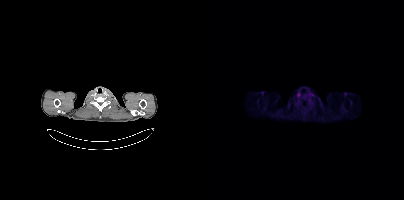
Left: CT. Right: PSMA PET, same axial level, [18F]PSMA-1007 tracer. Acquired on Siemens Biograph mCT Flow 20. Slice 350 of 417. PET matrix 200×200, 4.1 mm in-plane voxel size. Negative for PSMA-avid disease on this slice.